Two-panel axial: CT | PSMA PET, 68Ga-PSMA tracer. Acquired on GE Discovery 690.
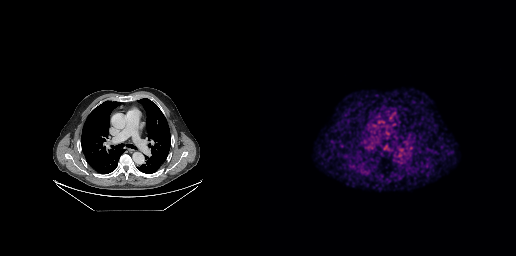
Negative for PSMA-avid disease on this slice.